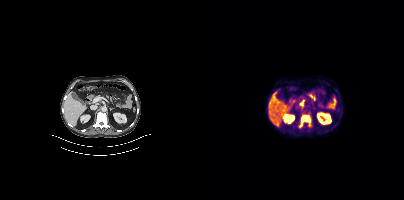
Coordinates are pixels of the whole 404×200 image, on the PET (right) panel. PSMA-avid tumor lesion bounding box (x0, y0)-(x1, y1): (298, 113)-(311, 128).